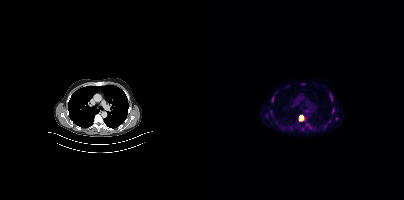
Technique: Paired axial CT (left) and PSMA PET (right), 18F tracer. slice 286 of 413. PET matrix 200×200, 4.1 mm in-plane voxel size.
Findings: Coordinates are pixels of the whole 404×200 image, on the PET (right) panel. (showing 10 of 11 foci) PSMA-avid tumor lesion bounding boxes (x0,y0,x1,y1): [299,115,303,121]; [332,108,334,113]; [271,96,274,100]; [323,125,327,128]; [301,83,305,85]. Small PSMA-avid foci (2 to 4 PET voxels across) near (center x, center y): (336, 118); (271, 112); (329, 121); (332, 100); (266, 115).